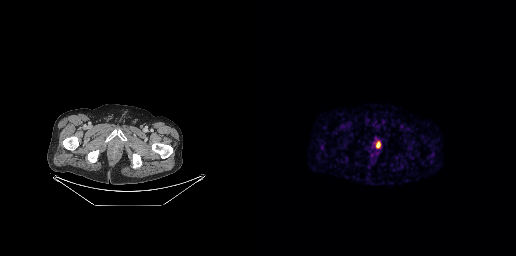
Two-panel axial: CT | PSMA PET, [68Ga]Ga-PSMA-11 tracer. Acquired on GE Discovery 690. Coordinates are pixels of the whole 516×256 image, on the PET (right) panel. PSMA-avid tumor lesion bounding box (x0, y0)-(x1, y1): (376, 142)-(380, 147).